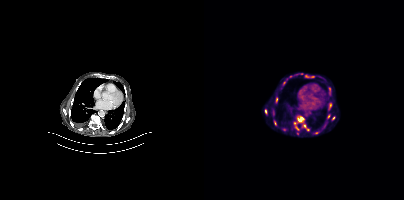
Paired axial CT (left) and PSMA PET (right), 18F-PSMA tracer. Acquired on Siemens Biograph mCT Flow 20. Slice position z = -1164 mm.
Coordinates are pixels of the whole 404×200 image, on the PET (right) panel. PSMA-avid tumor lesion bounding boxes (partial; 2 more foci not listed):
| # | x0 | y0 | x1 | y1 |
|---|---|---|---|---|
| 1 | 297 | 116 | 304 | 121 |
| 2 | 293 | 122 | 298 | 129 |
Small PSMA-avid focus (2 to 4 PET voxels across) near (center x, center y): (304, 126).